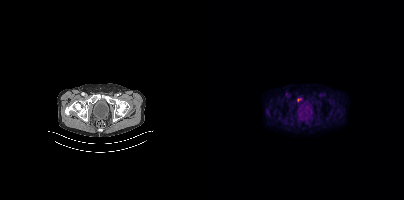
{"modality":"PSMA PET/CT","view":"axial","tracer":"18F","image_size":[404,200],"boxes_on":"pet_panel","coord_format":"x0,y0,x1,y1","lesion_bboxes":[[297,98,301,101]]}